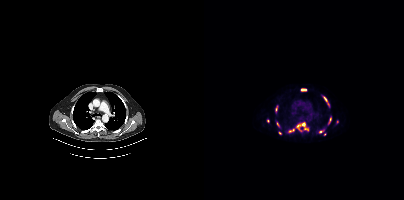
modality: PSMA PET/CT | tracer: 18F | view: axial
Coordinates are pixels of the whole 404×200 image, on the PET (right) panel. (showing 11 of 15 foci) PSMA-avid tumor lesion bounding boxes (x0, y0)-(x1, y1): (302, 122)-(308, 130); (323, 96)-(327, 101); (301, 89)-(306, 90); (275, 108)-(276, 113). Small PSMA-avid foci (2 to 4 PET voxels across) near (center x, center y): (320, 131); (298, 126); (300, 130); (277, 124); (293, 129); (279, 132); (324, 134).